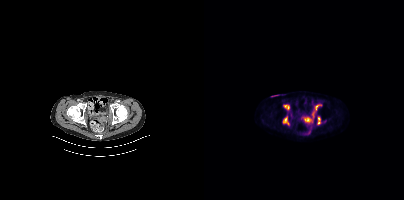
Paired axial CT (left) and PSMA PET (right), [18F]PSMA-1007 tracer. Acquired on Siemens Biograph mCT Flow 20. PET matrix 200×200, 4.1 mm in-plane voxel size.
Coordinates are pixels of the whole 404×200 image, on the PET (right) panel. PSMA-avid tumor lesion bounding boxes:
| # | x0 | y0 | x1 | y1 |
|---|---|---|---|---|
| 1 | 282 | 116 | 288 | 123 |
| 2 | 283 | 104 | 289 | 110 |
| 3 | 318 | 117 | 320 | 123 |
| 4 | 305 | 118 | 309 | 121 |
| 5 | 315 | 105 | 318 | 109 |